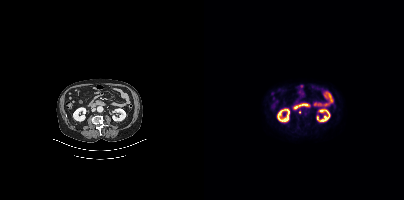
Coordinates are pixels of the whole 404×200 image, on the PET (right) panel. Small PSMA-avid focus (2 to 4 PET voxels across) near (center x, center y): (300, 111).